- Left: CT. Right: PSMA PET, same axial level, 18F tracer
- acquired on Siemens Biograph mCT Flow 20
- slice position z = -212 mm
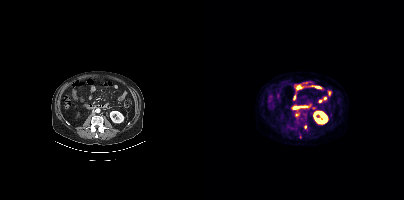
Findings: Coordinates are pixels of the whole 404×200 image, on the PET (right) panel. Small PSMA-avid foci (2 to 4 PET voxels across) near (center x, center y): (296, 114); (300, 136); (305, 127).